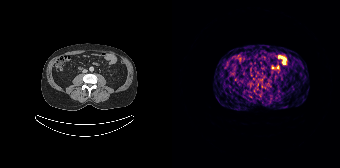
{"modality":"PSMA PET/CT","view":"axial","tracer":"[68Ga]Ga-PSMA-11","image_size":[340,168],"boxes_on":"pet_panel","coord_format":"x0,y0,x1,y1","psma_avid_lesions":false}